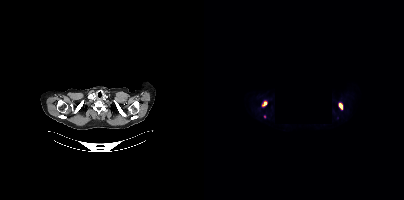
- Left: CT. Right: PSMA PET, same axial level, 18F tracer
- acquired on Siemens Biograph mCT Flow 20
- a region was redacted for de-identification by setting it to black
Findings: Coordinates are pixels of the whole 404×200 image, on the PET (right) panel. PSMA-avid tumor lesion bounding boxes (x0, y0)-(x1, y1): (262, 101)-(267, 106) / (339, 103)-(342, 109). Small PSMA-avid focus (2 to 4 PET voxels across) near (center x, center y): (264, 116).